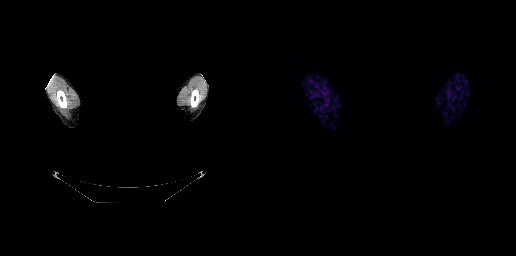
The face region was removed for patient privacy by blanking a rectangle over the head.
No tumor lesions annotated on this slice.